- Paired axial CT (left) and PSMA PET (right), 68Ga tracer
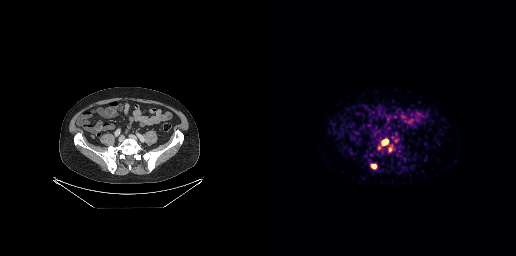
Findings: Coordinates are pixels of the whole 516×256 image, on the PET (right) panel. (showing 2 of 3 foci) PSMA-avid tumor lesion bounding boxes (x0,y0,x1,y1): [382,139,388,145] [371,164,376,168].